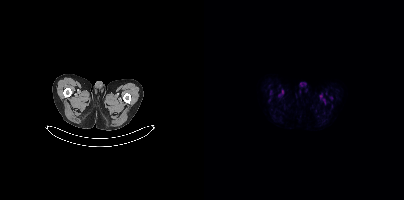
{"modality":"PSMA PET/CT","view":"axial","tracer":"18F","image_size":[404,200],"boxes_on":"pet_panel","coord_format":"x0,y0,x1,y1","psma_avid_lesions":false}